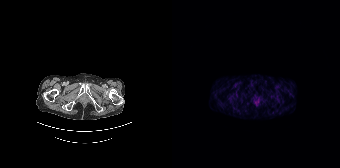
Paired axial CT (left) and PSMA PET (right), 68Ga tracer. Acquired on Siemens Biograph 64-4R TruePoint. PET matrix 168×168, 4.1 mm in-plane voxel size. This slice has no annotated PSMA-avid lesion.